modality: PSMA PET/CT | tracer: [68Ga]Ga-PSMA-11 | view: axial | PET matrix: 168×168
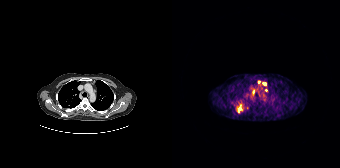
Coordinates are pixels of the whole 340×168 image, on the PET (right) panel. (showing 5 of 6 foci) PSMA-avid tumor lesion bounding boxes (x1, y1, x2, y2): x1=236 y1=102 x2=242 y2=113 | x1=262 y1=82 x2=266 y2=85 | x1=252 y1=89 x2=254 y2=95. Small PSMA-avid foci (2 to 4 PET voxels across) near (center x, center y): (259, 82) | (266, 90).